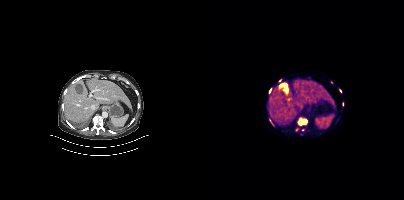
Findings: Coordinates are pixels of the whole 404×200 image, on the PET (right) panel. (showing 7 of 9 foci) PSMA-avid tumor lesion bounding boxes (x0,y0,x1,y1): [298,118,307,125], [269,88,271,93]. Small PSMA-avid foci (2 to 4 PET voxels across) near (center x, center y): (340, 90), (272, 124), (279, 80), (302, 129), (296, 129).
- Two-panel axial: CT | PSMA PET, 18F-PSMA tracer
- acquired on Siemens Biograph mCT Flow 20
- slice position z = -1235 mm
- PET matrix 200×200, 4.1 mm in-plane voxel size